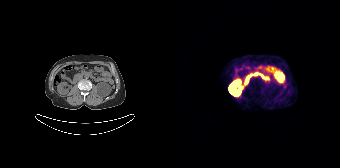
Two-panel axial: CT | PSMA PET, 68Ga-PSMA tracer. This slice has no annotated PSMA-avid lesion.